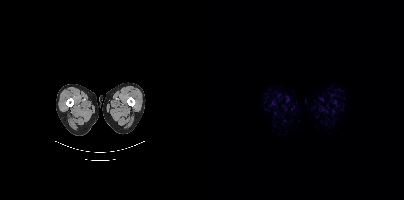
Negative for PSMA-avid disease on this slice.